Left: CT. Right: PSMA PET, same axial level, 18F tracer. Acquired on Siemens Biograph mCT Flow 20. Slice 201 of 431.
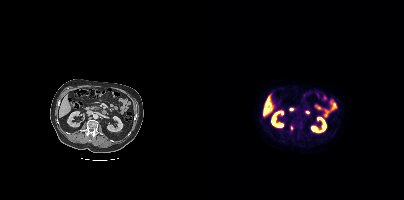
Coordinates are pixels of the whole 404×200 image, on the PET (right) panel. Small PSMA-avid focus (2 to 4 PET voxels across) near (center x, center y): (291, 127).